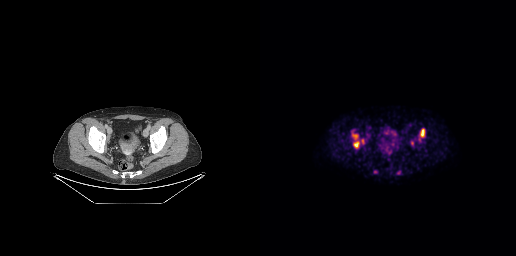
Coordinates are pixels of the whole 516×256 image, on the PET (right) panel. PSMA-avid tumor lesion bounding boxes (x0,y0,x1,y1): [351,131,364,148]; [420,128,425,137]. Small PSMA-avid foci (2 to 4 PET voxels across) near (center x, center y): (412, 143); (419, 139).